Technique: Two-panel axial: CT | PSMA PET, 18F tracer. PET matrix 200×200, 4.1 mm in-plane voxel size.
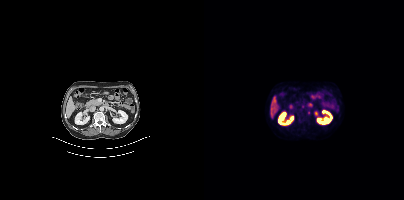
Findings: No tumor lesions annotated on this slice.